Paired axial CT (left) and PSMA PET (right), [68Ga]Ga-PSMA-11 tracer.
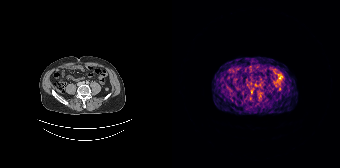
Coordinates are pixels of the whole 340×168 image, on the PET (right) panel. Small PSMA-avid focus (2 to 4 PET voxels across) near (center x, center y): (251, 91).